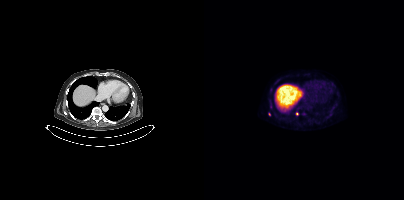
Only PSMA-avid lesion pieces thinner than 2 PET voxels on this slice (not listed).